Technique: Two-panel axial: CT | PSMA PET, [18F]PSMA-1007 tracer.
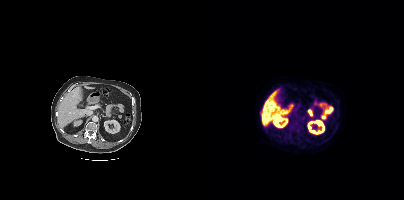
Findings: This slice has no annotated PSMA-avid lesion.